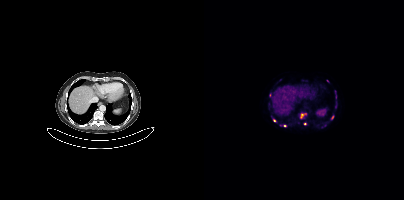
Left: CT. Right: PSMA PET, same axial level, [68Ga]Ga-PSMA-11 tracer. Acquired on Siemens Biograph mCT Flow 20. Slice 253 of 411. Coordinates are pixels of the whole 404×200 image, on the PET (right) panel. (showing 6 of 9 foci) PSMA-avid tumor lesion bounding boxes (x0,y0,x1,y1): [300,114,304,117] [335,90,336,94]. Small PSMA-avid foci (2 to 4 PET voxels across) near (center x, center y): (332, 117) (274, 120) (305, 123) (327, 80).